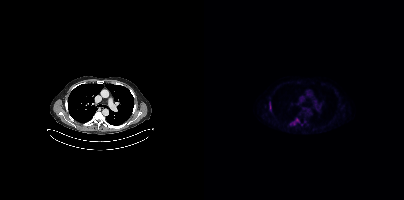
Coordinates are pixels of the whole 404×200 image, on the PET (right) panel. PSMA-avid tumor lesion bounding boxes (partial; 1 more focus not listed):
| # | x0 | y0 | x1 | y1 |
|---|---|---|---|---|
| 1 | 293 | 119 | 298 | 124 |
| 2 | 269 | 102 | 271 | 110 |
Left: CT. Right: PSMA PET, same axial level, 18F tracer. Acquired on Siemens Biograph mCT Flow 20. PET matrix 200×200, 4.1 mm in-plane voxel size.